- Paired axial CT (left) and PSMA PET (right), 18F tracer
- PET matrix 256×256, 2.7 mm in-plane voxel size
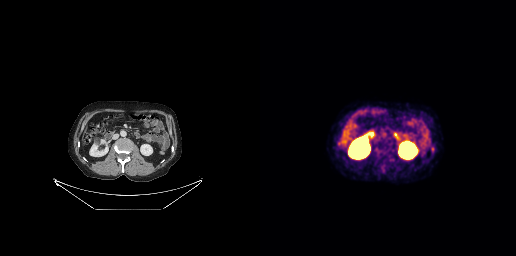
Findings: No tumor lesions annotated on this slice.